- Left: CT. Right: PSMA PET, same axial level, 18F tracer
- acquired on GE Discovery 690
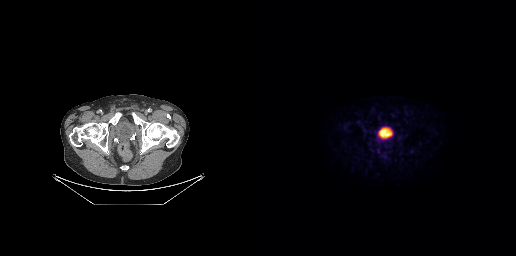
Findings: Negative for PSMA-avid disease on this slice.